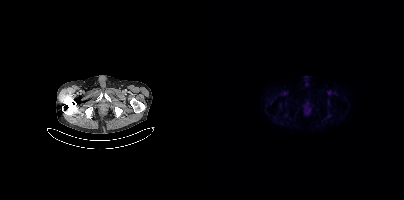
Negative for PSMA-avid disease on this slice.